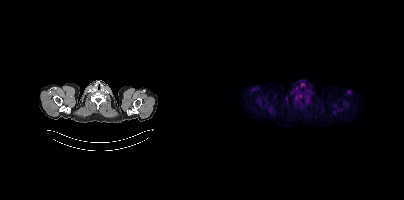
modality: PSMA PET/CT | tracer: [18F]PSMA-1007 | view: axial
Coordinates are pixels of the whole 404×200 image, on the PET (right) panel. Small PSMA-avid focus (2 to 4 PET voxels across) near (center x, center y): (300, 96).